Technique: Left: CT. Right: PSMA PET, same axial level, 18F-PSMA tracer. acquired on Siemens Biograph mCT Flow 20.
Note: Face de-identified by blanking a block of the head.
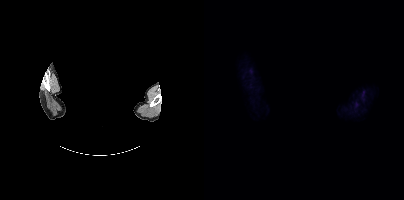
Findings: No PSMA-avid tumor lesions on this slice.